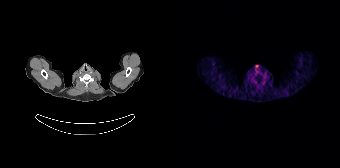
No PSMA-avid tumor lesions on this slice. Paired axial CT (left) and PSMA PET (right), 68Ga tracer. Acquired on Siemens Biograph 64-4R TruePoint. PET matrix 168×168, 4.1 mm in-plane voxel size.